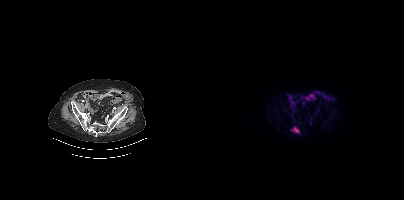
- Two-panel axial: CT | PSMA PET, [18F]PSMA-1007 tracer
- slice 93 of 377
Findings: Coordinates are pixels of the whole 404×200 image, on the PET (right) panel. PSMA-avid tumor lesion bounding box (x0, y0)-(x1, y1): (291, 127)-(299, 132).